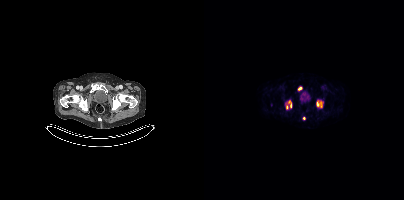
Two-panel axial: CT | PSMA PET, 18F-PSMA tracer. Slice position z = -987 mm. Coordinates are pixels of the whole 404×200 image, on the PET (right) panel. PSMA-avid tumor lesion bounding boxes (x0,y0,x1,y1): [316,101,322,107]; [288,101,291,107]. Small PSMA-avid foci (2 to 4 PET voxels across) near (center x, center y): (299, 88); (287, 107); (303, 118).